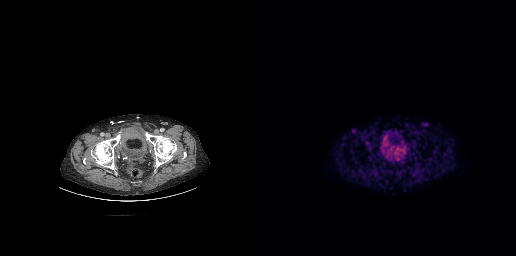
{"modality":"PSMA PET/CT","view":"axial","tracer":"18F","image_size":[516,256],"boxes_on":"pet_panel","coord_format":"x0,y0,x1,y1","psma_avid_lesions":false}